- Paired axial CT (left) and PSMA PET (right), 18F-PSMA tracer
- slice position z = -348 mm
- PET matrix 200×200, 4.1 mm in-plane voxel size
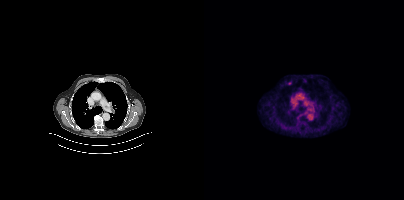
Findings: Coordinates are pixels of the whole 404×200 image, on the PET (right) panel. Small PSMA-avid focus (2 to 4 PET voxels across) near (center x, center y): (289, 83).